Technique: Two-panel axial: CT | PSMA PET, [18F]PSMA-1007 tracer.
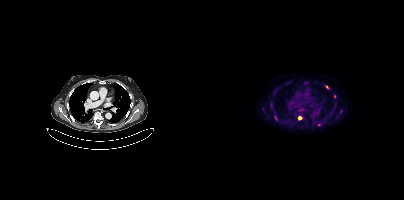
Findings: Coordinates are pixels of the whole 404×200 image, on the PET (right) panel. (showing 4 of 6 foci) PSMA-avid tumor lesion bounding boxes (x1, y1, x2, y2): x1=298 y1=116 x2=302 y2=119; x1=275 y1=116 x2=277 y2=120. Small PSMA-avid foci (2 to 4 PET voxels across) near (center x, center y): (327, 87); (334, 96).